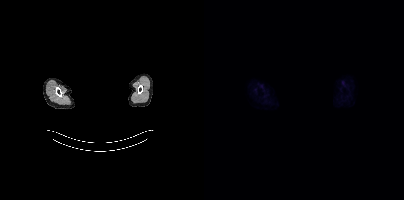
Technique: Left: CT. Right: PSMA PET, same axial level, [18F]PSMA-1007 tracer. slice 397 of 423.
Note: The head region is masked for de-identification.
Findings: Negative for PSMA-avid disease on this slice.